- Left: CT. Right: PSMA PET, same axial level, [18F]PSMA-1007 tracer
- slice position z = -502 mm
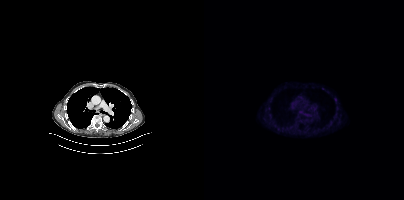
Findings: Negative for PSMA-avid disease on this slice.